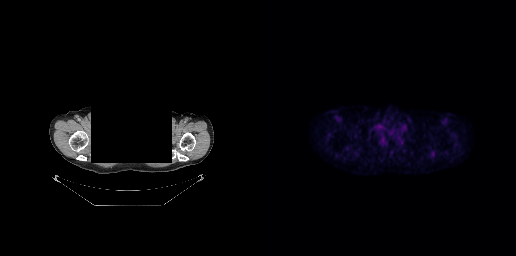
Paired axial CT (left) and PSMA PET (right), 18F-PSMA tracer. A rectangle over the head was blacked out to remove identifiable facial features. No PSMA-avid tumor lesions on this slice.